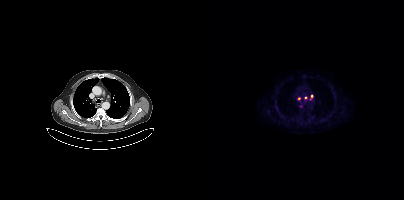
Technique: Paired axial CT (left) and PSMA PET (right), 18F tracer. acquired on Siemens Biograph mCT Flow 20. slice position z = -312 mm. PET matrix 200×200, 4.1 mm in-plane voxel size.
Findings: Coordinates are pixels of the whole 404×200 image, on the PET (right) panel. PSMA-avid tumor lesion bounding box (x0,y0,x1,y1): [309,95,312,100]. Small PSMA-avid foci (2 to 4 PET voxels across) near (center x, center y): (299, 98), (305, 97).